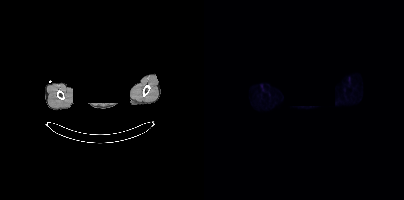
Technique: Left: CT. Right: PSMA PET, same axial level, [18F]PSMA-1007 tracer. PET matrix 200×200, 4.1 mm in-plane voxel size.
Note: The head region is masked for de-identification.
Findings: Negative for PSMA-avid disease on this slice.